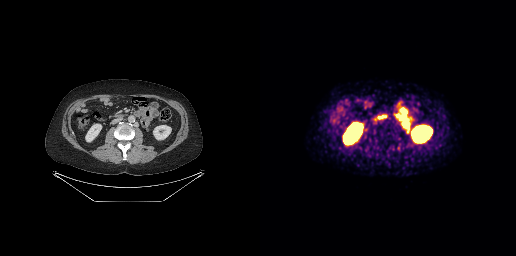
Findings: No tumor lesions annotated on this slice.
Technique: Paired axial CT (left) and PSMA PET (right), [68Ga]Ga-PSMA-11 tracer. acquired on GE Discovery 690. PET matrix 256×256, 2.7 mm in-plane voxel size.